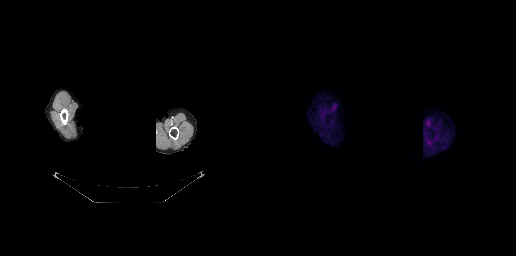
{"image_size":[516,256],"boxes_on":"pet_panel","coord_format":"x0,y0,x1,y1","psma_avid_lesions":false,"modality":"PSMA PET/CT","view":"axial","tracer":"18F-PSMA","deidentification":"facial region redacted"}